Paired axial CT (left) and PSMA PET (right), 18F-PSMA tracer. PET matrix 200×200, 4.1 mm in-plane voxel size.
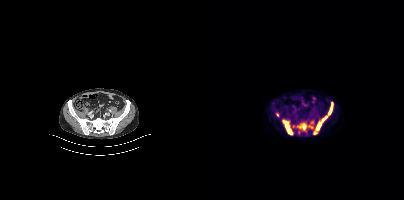
Coordinates are pixels of the whole 404×200 image, on the PET (right) panel. (showing 6 of 7 foci) PSMA-avid tumor lesion bounding boxes (x0,y0,x1,y1): [314,103,332,134], [283,120,292,134], [297,123,306,130], [308,125,313,128]. Small PSMA-avid foci (2 to 4 PET voxels across) near (center x, center y): (277, 114), (311, 122).